Two-panel axial: CT | PSMA PET, [18F]PSMA-1007 tracer. Acquired on Siemens Biograph mCT Flow 20. PET matrix 200×200, 4.1 mm in-plane voxel size.
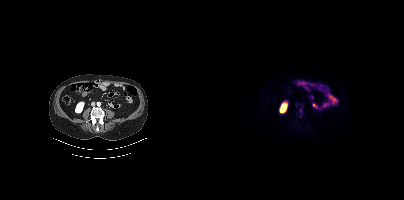
Coordinates are pixels of the whole 404×200 image, on the PET (right) panel. (showing 1 of 2 foci) Small PSMA-avid focus (2 to 4 PET voxels across) near (center x, center y): (300, 110).